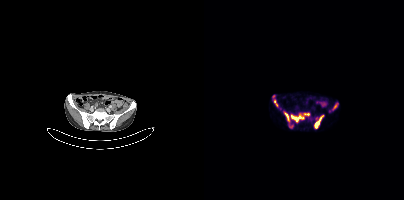
Left: CT. Right: PSMA PET, same axial level, 68Ga tracer.
Coordinates are pixels of the whole 404×200 image, on the PET (right) panel. PSMA-avid tumor lesion bounding boxes:
| # | x0 | y0 | x1 | y1 |
|---|---|---|---|---|
| 1 | 291 | 114 | 304 | 121 |
| 2 | 315 | 115 | 323 | 128 |
| 3 | 274 | 99 | 277 | 106 |
| 4 | 285 | 113 | 288 | 120 |
| 5 | 304 | 113 | 309 | 115 |
Small PSMA-avid foci (2 to 4 PET voxels across) near (center x, center y): (290, 124); (335, 106); (273, 96).